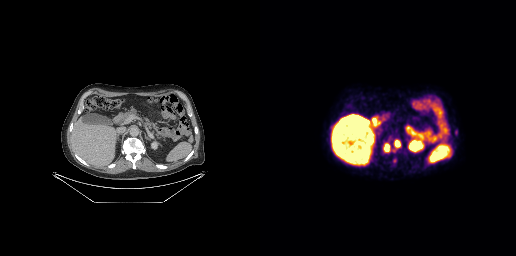
{"modality":"PSMA PET/CT","view":"axial","tracer":"18F","image_size":[516,256],"boxes_on":"pet_panel","coord_format":"x0,y0,x1,y1","lesion_bboxes":[[384,143,389,151],[394,140,400,147]]}